modality: PSMA PET/CT | tracer: 68Ga | view: axial
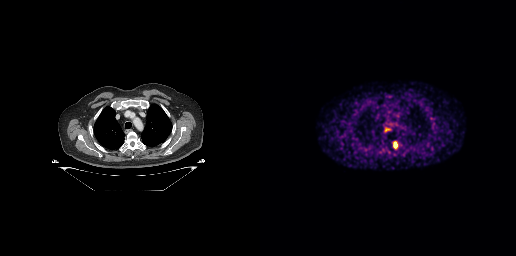
Coordinates are pixels of the whole 516×256 image, on the PET (right) panel. PSMA-avid tumor lesion bounding box (x0,y0,x1,y1): [394,142,397,147].